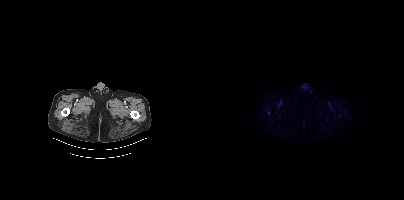
Coordinates are pixels of the whole 404×200 image, on the PET (right) panel. Small PSMA-avid focus (2 to 4 PET voxels across) near (center x, center y): (268, 112).